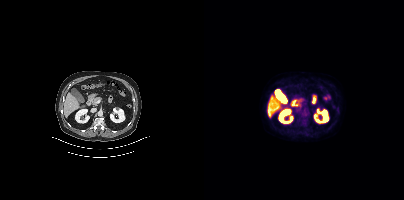
Findings: Negative for PSMA-avid disease on this slice.
- Two-panel axial: CT | PSMA PET, [18F]PSMA-1007 tracer
- slice 179 of 381
- PET matrix 200×200, 4.1 mm in-plane voxel size